modality: PSMA PET/CT | tracer: 18F-PSMA | view: axial | PET matrix: 200×200
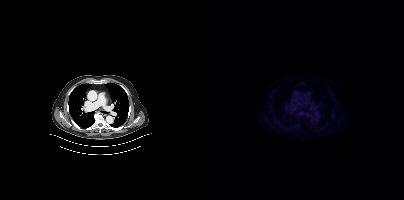
This slice has no annotated PSMA-avid lesion.